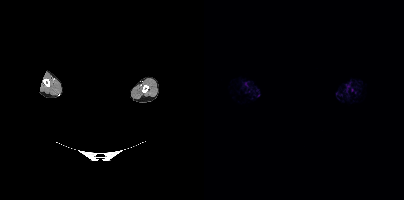
- head region blanked for anonymization (face removed)
- Paired axial CT (left) and PSMA PET (right), 18F-PSMA tracer
- PET matrix 200×200, 4.1 mm in-plane voxel size
Findings: Negative for PSMA-avid disease on this slice.